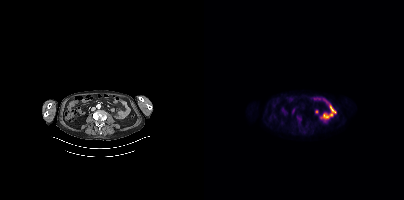
Two-panel axial: CT | PSMA PET, 18F tracer. Acquired on Siemens Biograph mCT Flow 20. PET matrix 200×200, 4.1 mm in-plane voxel size.
Coordinates are pixels of the whole 404×200 image, on the PET (right) panel. PSMA-avid tumor lesion bounding boxes:
| # | x0 | y0 | x1 | y1 |
|---|---|---|---|---|
| 1 | 297 | 116 | 301 | 120 |